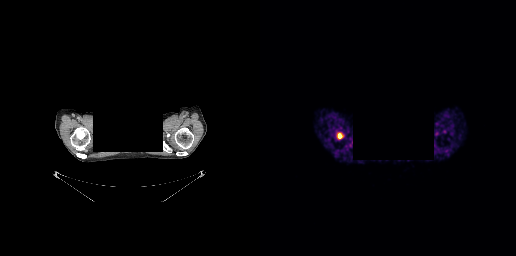
Coordinates are pixels of the whole 516×256 image, on the PET (right) panel. PSMA-avid tumor lesion bounding boxes:
| # | x0 | y0 | x1 | y1 |
|---|---|---|---|---|
| 1 | 338 | 133 | 342 | 138 |
Privacy masking over the head, with the pixels inside a rectangle set to black. Left: CT. Right: PSMA PET, same axial level, 68Ga tracer.